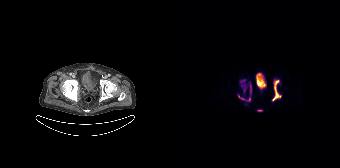
- Two-panel axial: CT | PSMA PET, 18F tracer
Findings: Coordinates are pixels of the whole 340×168 image, on the PET (right) panel. (showing 6 of 7 foci) PSMA-avid tumor lesion bounding boxes (x0,y0,x1,y1): [272,80,281,100]; [238,95,250,101]; [250,83,251,94]; [257,110,261,111]. Small PSMA-avid foci (2 to 4 PET voxels across) near (center x, center y): (243, 80); (240, 81).